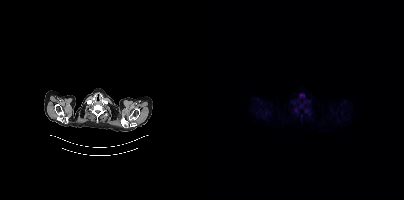
Coordinates are pixels of the whole 404×200 image, on the PET (right) panel. Small PSMA-avid focus (2 to 4 PET voxels across) near (center x, center y): (305, 109).
modality: PSMA PET/CT | tracer: 18F | view: axial